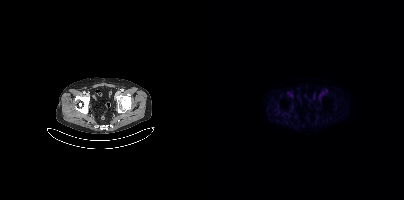
Left: CT. Right: PSMA PET, same axial level, [18F]PSMA-1007 tracer. Slice 80 of 429. Negative for PSMA-avid disease on this slice.